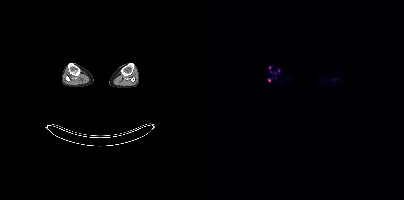
- Paired axial CT (left) and PSMA PET (right), 18F tracer
- slice 251 of 963
Findings: Coordinates are pixels of the whole 404×200 image, on the PET (right) panel. (showing 1 of 3 foci) Small PSMA-avid focus (2 to 4 PET voxels across) near (center x, center y): (269, 67).